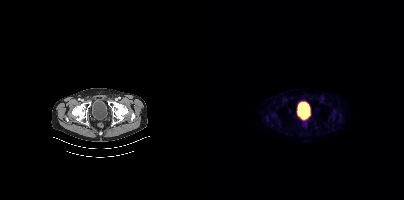
Technique: Paired axial CT (left) and PSMA PET (right), [68Ga]Ga-PSMA-11 tracer. acquired on Siemens Biograph mCT Flow 20. PET matrix 200×200, 4.1 mm in-plane voxel size.
Findings: No PSMA-avid tumor lesions on this slice.